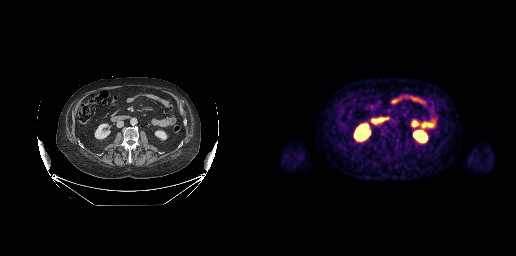
Left: CT. Right: PSMA PET, same axial level, [18F]PSMA-1007 tracer. No tumor lesions annotated on this slice.